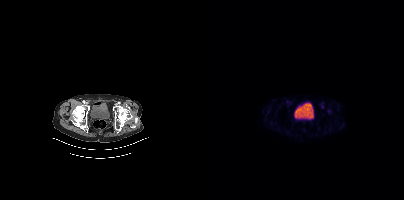
Findings: No tumor lesions annotated on this slice.
Technique: Left: CT. Right: PSMA PET, same axial level, 68Ga tracer. slice position z = -1528 mm.